Paired axial CT (left) and PSMA PET (right), 18F tracer. Acquired on Siemens Biograph mCT Flow 20. PET matrix 200×200, 4.1 mm in-plane voxel size.
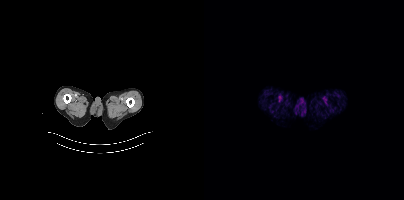
No tumor lesions annotated on this slice.